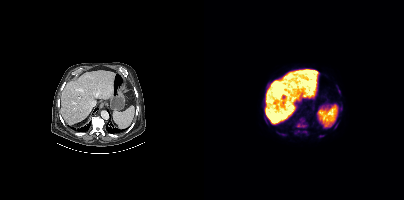
Findings: Coordinates are pixels of the whole 404×200 image, on the PET (right) panel. (showing 7 of 8 foci) PSMA-avid tumor lesion bounding boxes (x1, y1, x2, y2): x1=296 y1=117 x2=307 y2=127 / x1=336 y1=85 x2=340 y2=93 / x1=334 y1=123 x2=338 y2=128 / x1=302 y1=131 x2=306 y2=133 / x1=319 y1=135 x2=323 y2=137 / x1=281 y1=134 x2=285 y2=135 / x1=295 y1=130 x2=299 y2=133.
- Paired axial CT (left) and PSMA PET (right), 18F-PSMA tracer
- PET matrix 200×200, 4.1 mm in-plane voxel size